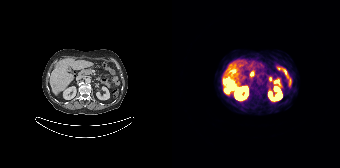
Left: CT. Right: PSMA PET, same axial level, 68Ga-PSMA tracer. PET matrix 168×168, 4.1 mm in-plane voxel size. Coordinates are pixels of the whole 340×168 image, on the PET (right) panel. PSMA-avid tumor lesion bounding boxes (x0,y0,x1,y1): [224,78,235,93]; [228,68,236,72].